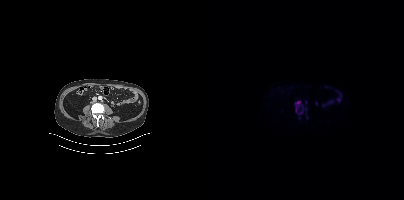
Coordinates are pixels of the whole 404×200 image, on the PET (right) panel. PSMA-avid tumor lesion bounding boxes:
| # | x0 | y0 | x1 | y1 |
|---|---|---|---|---|
| 1 | 298 | 106 | 306 | 114 |
| 2 | 296 | 101 | 300 | 104 |
Two-panel axial: CT | PSMA PET, [18F]PSMA-1007 tracer. Acquired on Siemens Biograph mCT Flow 20. Slice 161 of 395.